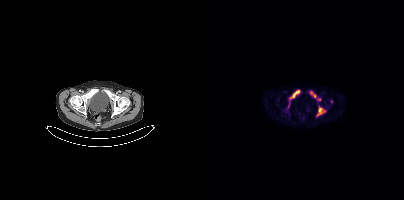
Findings: Coordinates are pixels of the whole 404×200 image, on the PET (right) panel. PSMA-avid tumor lesion bounding boxes (x0, y0)-(x1, y1): (288, 89)-(300, 107) | (316, 106)-(325, 116) | (309, 91)-(320, 100).
Technique: Paired axial CT (left) and PSMA PET (right), 18F-PSMA tracer.